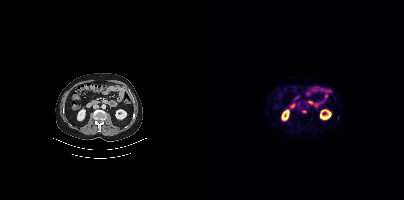
{"image_size":[404,200],"boxes_on":"pet_panel","coord_format":"x0,y0,x1,y1","partial":true,"lesion_bboxes":[],"small_foci_centers":[[304,111]],"modality":"PSMA PET/CT","view":"axial","tracer":"[18F]PSMA-1007"}